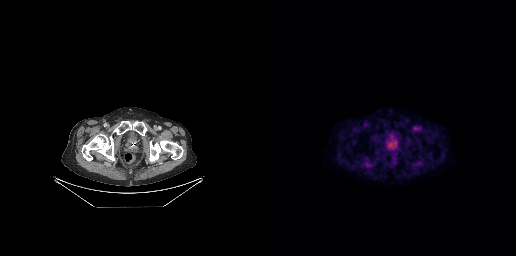
{"modality":"PSMA PET/CT","view":"axial","tracer":"18F-PSMA","image_size":[516,256],"boxes_on":"pet_panel","coord_format":"x0,y0,x1,y1","psma_avid_lesions":false}